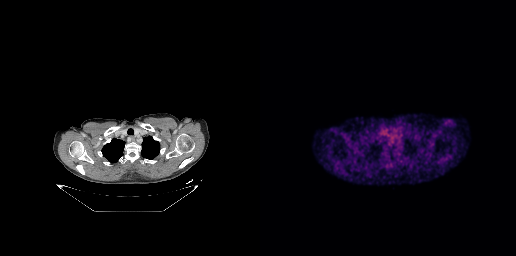
- Two-panel axial: CT | PSMA PET, [18F]PSMA-1007 tracer
- slice position z = -316 mm
- PET matrix 256×256, 2.7 mm in-plane voxel size
Findings: Negative for PSMA-avid disease on this slice.